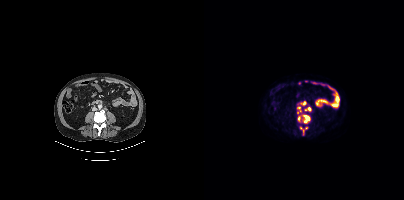
Coordinates are pixels of the whole 404×200 image, on the PET (right) panel. (showing 8 of 10 foci) PSMA-avid tumor lesion bounding boxes (x1, y1, x2, y2): x1=302 y1=114 x2=310 y2=123 | x1=304 y1=107 x2=311 y2=111 | x1=300 y1=101 x2=306 y2=105 | x1=297 y1=106 x2=301 y2=112 | x1=298 y1=116 x2=300 y2=121. Small PSMA-avid foci (2 to 4 PET voxels across) near (center x, center y): (300, 128) | (306, 127) | (303, 131).
modality: PSMA PET/CT | tracer: [18F]PSMA-1007 | view: axial | PET matrix: 200×200